- Paired axial CT (left) and PSMA PET (right), 18F-PSMA tracer
- acquired on GE Discovery 690
- slice 105 of 299
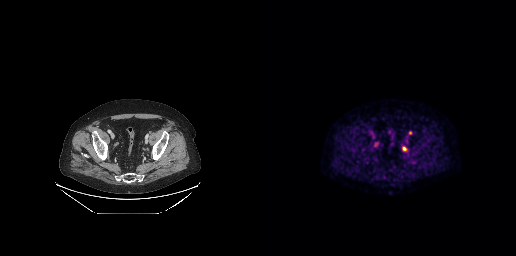
Findings: Coordinates are pixels of the whole 516×256 image, on the PET (right) panel. PSMA-avid tumor lesion bounding box (x1, y1, x2, y2): x1=402 y1=147 x2=406 y2=150. Small PSMA-avid foci (2 to 4 PET voxels across) near (center x, center y): (410, 132) | (376, 144).